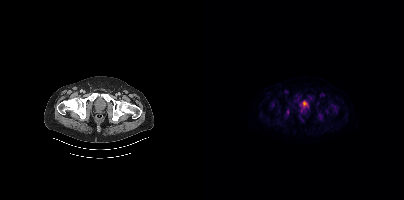
{"modality":"PSMA PET/CT","view":"axial","tracer":"18F-PSMA","image_size":[404,200],"boxes_on":"pet_panel","coord_format":"x0,y0,x1,y1","partial":true,"lesion_bboxes":[[300,109,306,113],[297,97,301,103],[270,101,274,106],[318,114,322,119],[306,95,311,100],[288,101,292,105],[284,113,288,116],[278,107,281,111]],"small_foci_centers":[[329,103],[287,110]]}